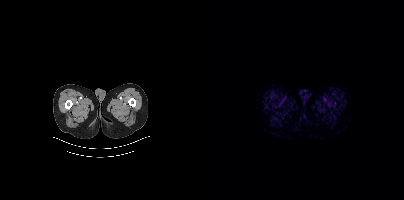
No tumor lesions annotated on this slice.